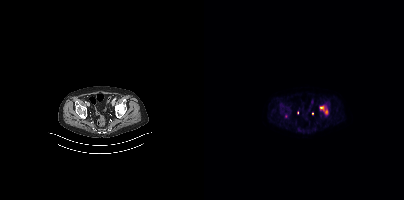
{"modality":"PSMA PET/CT","view":"axial","tracer":"18F","image_size":[404,200],"boxes_on":"pet_panel","coord_format":"x0,y0,x1,y1","lesion_bboxes":[[320,105,328,114]],"small_foci_centers":[[281,104],[285,116]]}